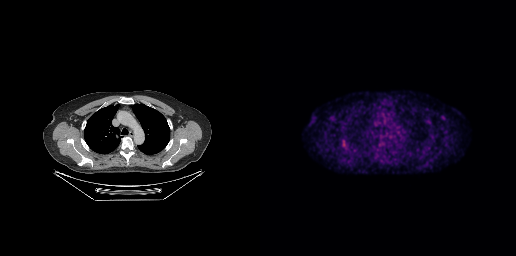
Paired axial CT (left) and PSMA PET (right), 18F tracer. Slice position z = -214 mm. PET matrix 256×256, 2.7 mm in-plane voxel size. This slice has no annotated PSMA-avid lesion.